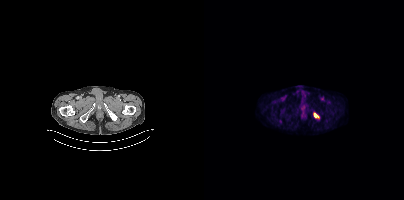
{"modality":"PSMA PET/CT","view":"axial","tracer":"18F-PSMA","image_size":[404,200],"boxes_on":"pet_panel","coord_format":"x0,y0,x1,y1","lesion_bboxes":[[314,113,318,117]]}